Technique: Left: CT. Right: PSMA PET, same axial level, 18F tracer. acquired on Siemens Biograph mCT Flow 20. PET matrix 200×200, 4.1 mm in-plane voxel size.
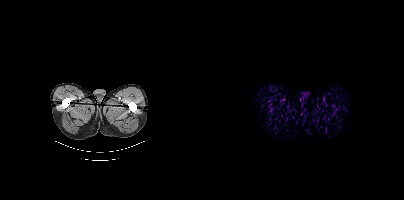
Findings: This slice has no annotated PSMA-avid lesion.